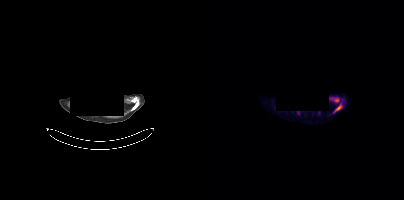
Findings: Coordinates are pixels of the whole 404×200 image, on the PET (right) panel. PSMA-avid tumor lesion bounding boxes (x1, y1, x2, y2): x1=334 y1=104 x2=341 y2=112 / x1=334 y1=98 x2=338 y2=102.
- the face region was removed for patient privacy by blanking a rectangle over the head
- Paired axial CT (left) and PSMA PET (right), 18F tracer
- slice 356 of 401